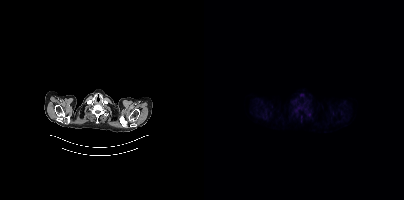
No tumor lesions annotated on this slice.
modality: PSMA PET/CT | tracer: 18F | view: axial